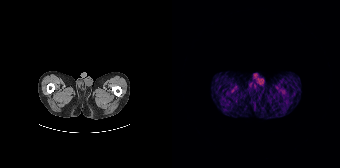
- Two-panel axial: CT | PSMA PET, 68Ga-PSMA tracer
- acquired on Siemens Biograph 64-4R TruePoint
- PET matrix 168×168, 4.1 mm in-plane voxel size
Findings: No PSMA-avid tumor lesions on this slice.